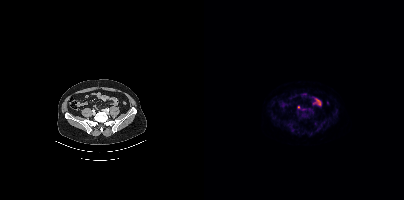
Findings: No PSMA-avid tumor lesions on this slice.
- Two-panel axial: CT | PSMA PET, 18F-PSMA tracer
- PET matrix 200×200, 4.1 mm in-plane voxel size